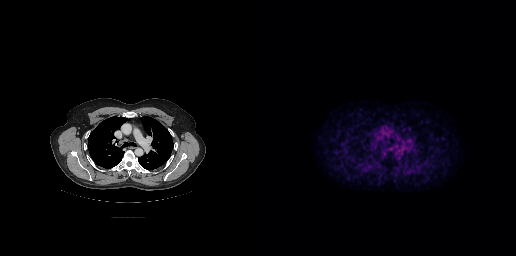
Paired axial CT (left) and PSMA PET (right), 18F tracer. Slice 193 of 263. PET matrix 256×256, 2.7 mm in-plane voxel size. No tumor lesions annotated on this slice.